Left: CT. Right: PSMA PET, same axial level, 68Ga-PSMA tracer. Acquired on Siemens Biograph mCT Flow 20. Slice position z = -1240 mm. PET matrix 200×200, 4.1 mm in-plane voxel size.
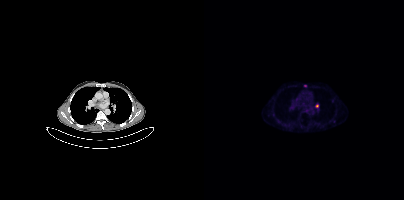
Coordinates are pixels of the whole 404×200 image, on the PET (right) panel. Small PSMA-avid focus (2 to 4 PET voxels across) near (center x, center y): (317, 106).